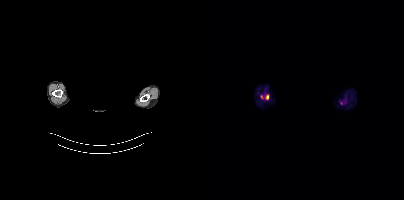
No tumor lesions annotated on this slice. The face region was removed for patient privacy by blanking a rectangle over the head. Paired axial CT (left) and PSMA PET (right), 18F tracer. Acquired on Siemens Biograph mCT Flow 20.